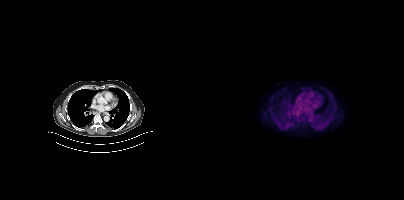
{"modality":"PSMA PET/CT","view":"axial","tracer":"[18F]PSMA-1007","image_size":[404,200],"boxes_on":"pet_panel","coord_format":"x0,y0,x1,y1","lesion_bboxes":[],"small_foci_centers":[[293,125]]}